- Two-panel axial: CT | PSMA PET, 18F tracer
- slice 230 of 299
- PET matrix 256×256, 2.7 mm in-plane voxel size
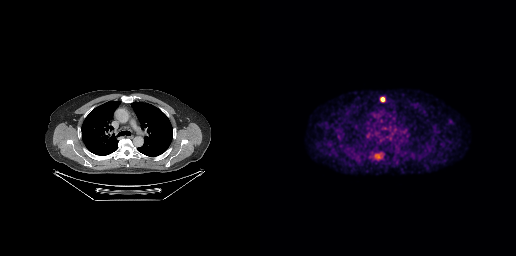
Findings: Coordinates are pixels of the whole 516×256 image, on the PET (right) panel. PSMA-avid tumor lesion bounding box (x1, y1, x2, y2): x1=381 y1=97 x2=384 y2=101.